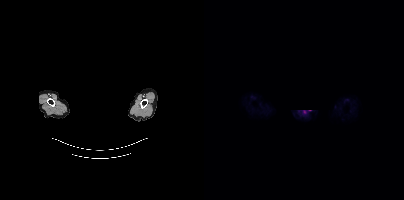
{"modality":"PSMA PET/CT","view":"axial","tracer":"[68Ga]Ga-PSMA-11","image_size":[404,200],"boxes_on":"pet_panel","coord_format":"x0,y0,x1,y1","lesion_bboxes":[],"small_foci_centers":[[304,111]],"de-identification":"rectangular block over head set to black"}